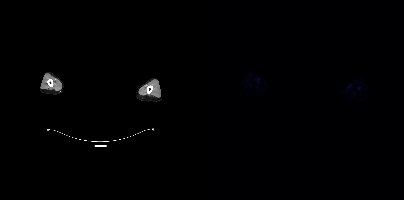
{"modality":"PSMA PET/CT","view":"axial","tracer":"[18F]PSMA-1007","image_size":[404,200],"boxes_on":"pet_panel","coord_format":"x0,y0,x1,y1","redaction":"rectangular block over head set to black","psma_avid_lesions":false}